Left: CT. Right: PSMA PET, same axial level, 68Ga tracer. Slice position z = -433 mm.
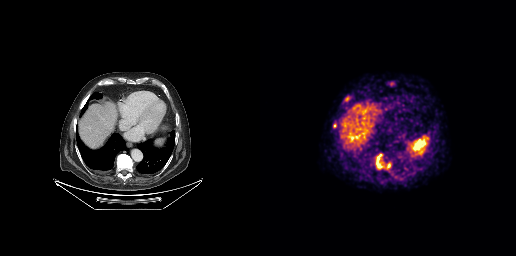
Coordinates are pixels of the whole 516×256 image, on the PET (right) panel. PSMA-avid tumor lesion bounding boxes (x1, y1, x2, y2): x1=376 y1=153 x2=390 y2=169; x1=345 y1=96 x2=349 y2=101; x1=333 y1=123 x2=336 y2=127.